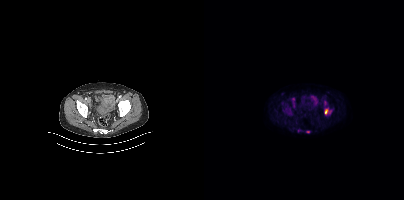
- Paired axial CT (left) and PSMA PET (right), 18F-PSMA tracer
- PET matrix 200×200, 4.1 mm in-plane voxel size
Findings: Coordinates are pixels of the whole 404×200 image, on the PET (right) panel. (showing 2 of 3 foci) PSMA-avid tumor lesion bounding box (x0, y0)-(x1, y1): (324, 109)-(328, 114). Small PSMA-avid focus (2 to 4 PET voxels across) near (center x, center y): (307, 131).